modality: PSMA PET/CT | tracer: [18F]PSMA-1007 | view: axial
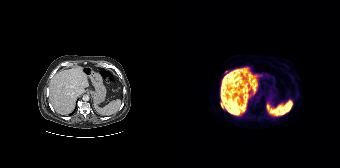
Coordinates are pixels of the whole 340×168 image, on the PET (right) panel. PSMA-avid tumor lesion bounding box (x0, y0)-(x1, y1): (221, 103)-(222, 107). Small PSMA-avid focus (2 to 4 PET voxels across) near (center x, center y): (226, 71).